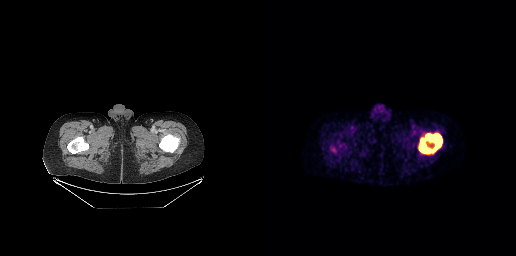
Technique: Left: CT. Right: PSMA PET, same axial level, 18F tracer. acquired on GE Discovery 690.
Findings: Coordinates are pixels of the whole 516×256 image, on the PET (right) panel. PSMA-avid tumor lesion bounding box (x0, y0)-(x1, y1): (418, 133)-(442, 154).